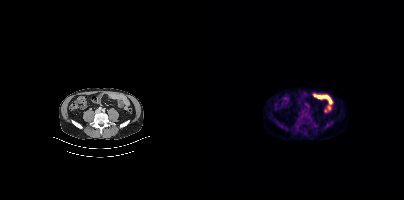
{"modality":"PSMA PET/CT","view":"axial","tracer":"18F-PSMA","image_size":[404,200],"boxes_on":"pet_panel","coord_format":"x0,y0,x1,y1","lesion_bboxes":[[302,115,312,124]]}